- Two-panel axial: CT | PSMA PET, 18F-PSMA tracer
- slice position z = -323 mm
- PET matrix 256×256, 2.7 mm in-plane voxel size
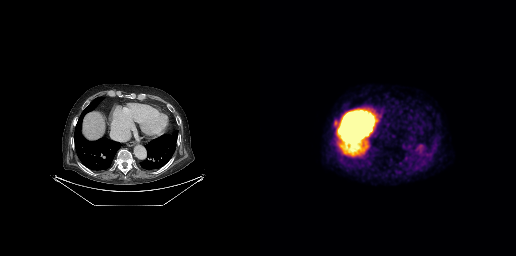
Findings: Coordinates are pixels of the whole 516×256 image, on the PET (right) panel. PSMA-avid tumor lesion bounding box (x1, y1, x2, y2): x1=334 y1=120 x2=338 y2=127.